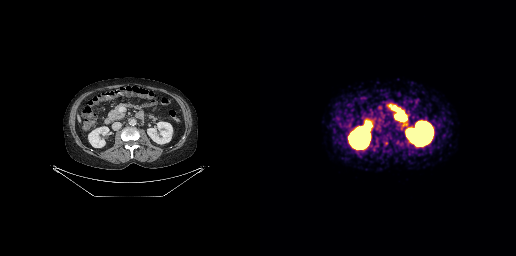
modality: PSMA PET/CT | tracer: 68Ga | view: axial
No PSMA-avid tumor lesions on this slice.